Technique: Left: CT. Right: PSMA PET, same axial level, [18F]PSMA-1007 tracer. PET matrix 200×200, 4.1 mm in-plane voxel size.
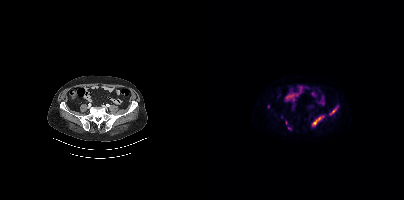
Findings: Coordinates are pixels of the whole 404×200 image, on the PET (right) panel. (showing 3 of 5 foci) PSMA-avid tumor lesion bounding boxes (x1, y1, x2, y2): x1=313 y1=115 x2=324 y2=124; x1=330 y1=105 x2=338 y2=114. Small PSMA-avid focus (2 to 4 PET voxels across) near (center x, center y): (268, 106).